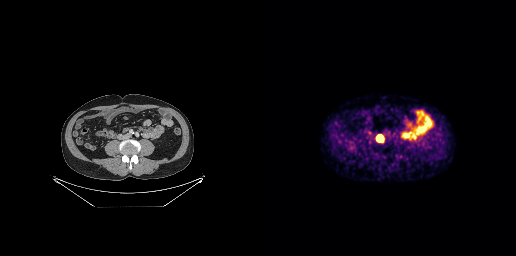
Technique: Left: CT. Right: PSMA PET, same axial level, 68Ga-PSMA tracer. acquired on GE Discovery 690.
Findings: Coordinates are pixels of the whole 516×256 image, on the PET (right) panel. PSMA-avid tumor lesion bounding box (x0, y0)-(x1, y1): (376, 134)-(384, 142).